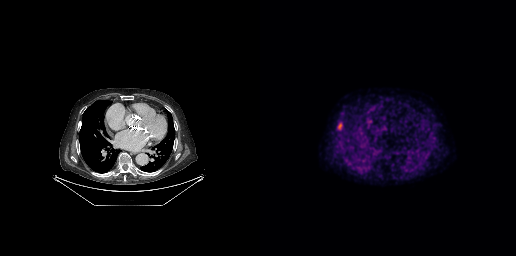
Coordinates are pixels of the whole 516×256 image, on the PET (right) panel. PSMA-avid tumor lesion bounding box (x0, y0)-(x1, y1): (338, 123)-(342, 129).
modality: PSMA PET/CT | tracer: 18F-PSMA | view: axial | PET matrix: 256×256